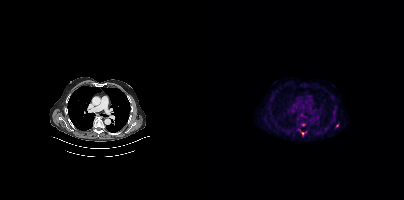
{"modality":"PSMA PET/CT","view":"axial","tracer":"[18F]PSMA-1007","image_size":[404,200],"boxes_on":"pet_panel","coord_format":"x0,y0,x1,y1","partial":true,"lesion_bboxes":[],"small_foci_centers":[[302,133]]}